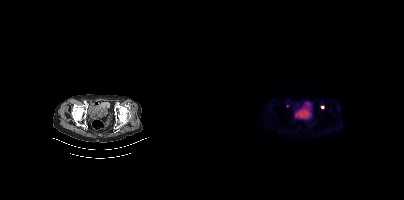
Coordinates are pixels of the whole 404×200 image, on the PET (right) panel. (showing 1 of 2 foci) Small PSMA-avid focus (2 to 4 PET voxels across) near (center x, center y): (322, 107).